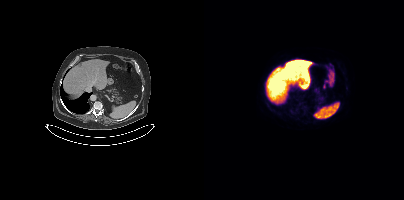
No tumor lesions annotated on this slice.